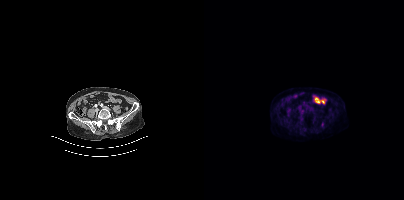
Coordinates are pixels of the whole 404×200 image, on the PET (right) panel. Small PSMA-avid focus (2 to 4 PET voxels across) near (center x, center y): (322, 123). Left: CT. Right: PSMA PET, same axial level, 18F tracer. Slice 112 of 401.